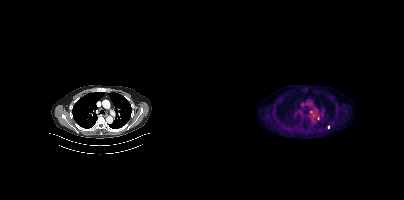
Coordinates are pixels of the whole 404×200 image, on the PET (right) panel. Small PSMA-avid foci (2 to 4 PET voxels across) near (center x, center y): (311, 112) (328, 127) (318, 118).